Two-panel axial: CT | PSMA PET, [18F]PSMA-1007 tracer. Acquired on Siemens Biograph mCT Flow 20. PET matrix 200×200, 4.1 mm in-plane voxel size.
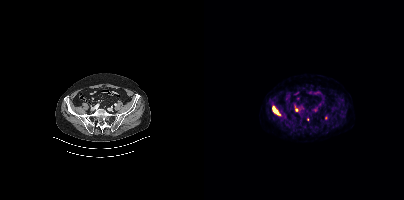
Coordinates are pixels of the whole 404×200 image, on the PET (right) panel. PSMA-avid tumor lesion bounding boxes:
| # | x0 | y0 | x1 | y1 |
|---|---|---|---|---|
| 1 | 273 | 107 | 278 | 113 |
Small PSMA-avid foci (2 to 4 PET voxels across) near (center x, center y): (296, 109); (307, 119).